Left: CT. Right: PSMA PET, same axial level, 68Ga tracer. Slice position z = -1464 mm. PET matrix 168×168, 4.1 mm in-plane voxel size.
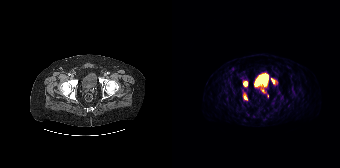
Coordinates are pixels of the whole 340×168 image, on the PET (right) panel. PSMA-avid tumor lesion bounding boxes (x1, y1, x2, y2): x1=243 y1=81 x2=247 y2=86 | x1=243 y1=93 x2=247 y2=100 | x1=271 y1=78 x2=274 y2=83.